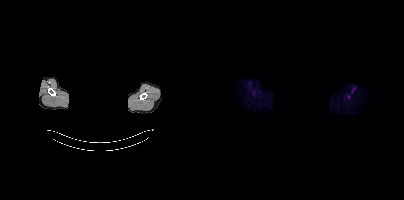
- Two-panel axial: CT | PSMA PET, 18F tracer
- an anonymization step blacked out a rectangle over the head in this scan
Findings: Coordinates are pixels of the whole 404×200 image, on the PET (right) panel. Small PSMA-avid focus (2 to 4 PET voxels across) near (center x, center y): (348, 96).